deidentification: face masked with black rectangle | modality: PSMA PET/CT | tracer: 18F-PSMA | view: axial
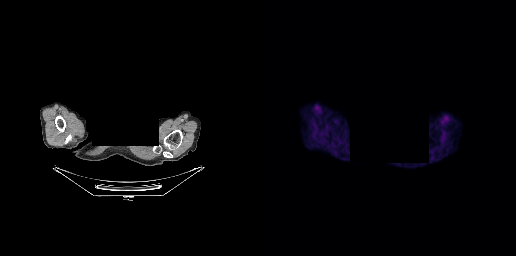
Coordinates are pixels of the whole 516×256 image, on the PET (right) panel. Small PSMA-avid focus (2 to 4 PET voxels across) near (center x, center y): (434, 148).